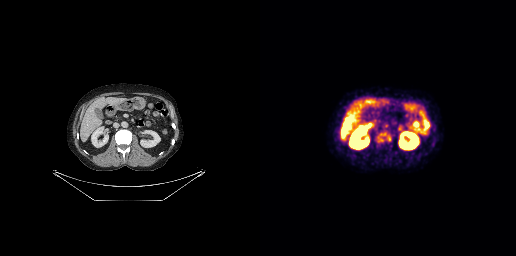
Coordinates are pixels of the whole 516×256 image, on the PET (right) panel. PSMA-avid tumor lesion bounding box (x1, y1, x2, y2): x1=378 y1=133 x2=390 y2=141.